Head region blanked for anonymization (face removed). Paired axial CT (left) and PSMA PET (right), 18F-PSMA tracer.
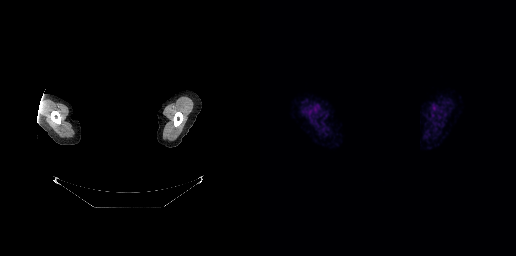
Negative for PSMA-avid disease on this slice.